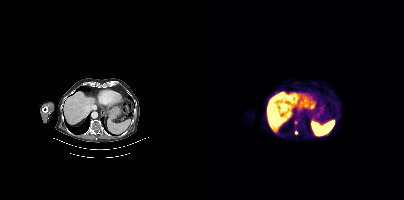
Technique: Paired axial CT (left) and PSMA PET (right), [18F]PSMA-1007 tracer. PET matrix 200×200, 4.1 mm in-plane voxel size.
Findings: Coordinates are pixels of the whole 404×200 image, on the PET (right) panel. Small PSMA-avid foci (2 to 4 PET voxels across) near (center x, center y): (296, 132); (295, 122).